modality: PSMA PET/CT | tracer: [18F]PSMA-1007 | view: axial | PET matrix: 200×200
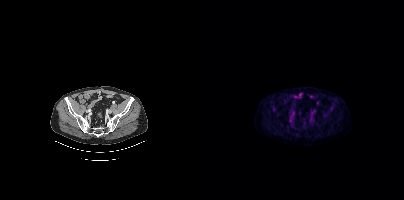
Negative for PSMA-avid disease on this slice.